- Left: CT. Right: PSMA PET, same axial level, 18F-PSMA tracer
- slice position z = -1526 mm
- PET matrix 200×200, 4.1 mm in-plane voxel size
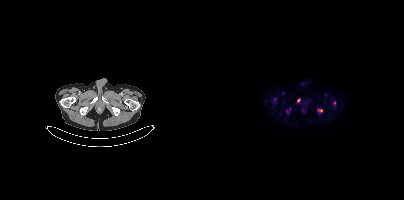
Findings: Coordinates are pixels of the whole 404×200 image, on the PET (right) panel. (showing 3 of 4 foci) PSMA-avid tumor lesion bounding box (x1, y1, x2, y2): x1=318 y1=109 x2=322 y2=112. Small PSMA-avid foci (2 to 4 PET voxels across) near (center x, center y): (298, 99) / (334, 103).